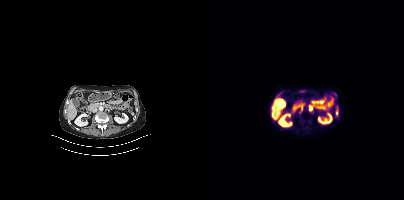
Left: CT. Right: PSMA PET, same axial level, 18F tracer. Acquired on Siemens Biograph mCT Flow 20. Slice position z = -579 mm. PET matrix 200×200, 4.1 mm in-plane voxel size. Coordinates are pixels of the whole 404×200 image, on the PET (right) panel. PSMA-avid tumor lesion bounding box (x0, y0)-(x1, y1): (300, 108)-(302, 113). Small PSMA-avid focus (2 to 4 PET voxels across) near (center x, center y): (310, 108).